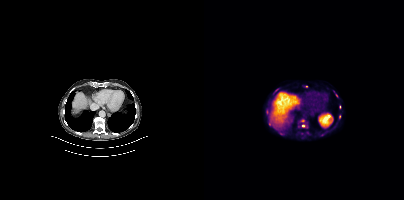
Coordinates are pixels of the whole 404×200 image, on the PET (right) panel. (showing 5 of 7 foci) Small PSMA-avid foci (2 to 4 PET voxels across) near (center x, center y): (267, 111); (339, 106); (339, 116); (303, 125); (306, 86). Left: CT. Right: PSMA PET, same axial level, [18F]PSMA-1007 tracer. Slice position z = -586 mm. PET matrix 200×200, 4.1 mm in-plane voxel size.